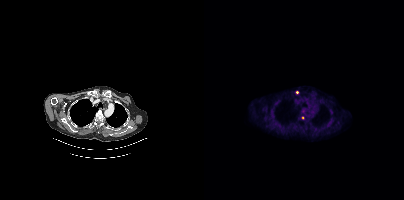
{"modality":"PSMA PET/CT","view":"axial","tracer":"18F","image_size":[404,200],"boxes_on":"pet_panel","coord_format":"x0,y0,x1,y1","lesion_bboxes":[],"small_foci_centers":[[297,92],[302,117]]}